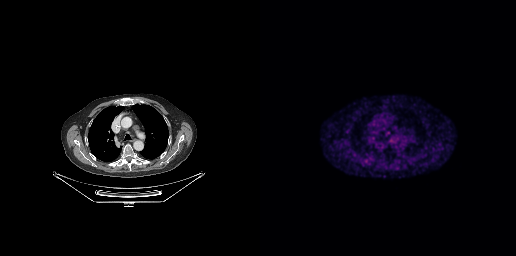
- Paired axial CT (left) and PSMA PET (right), 68Ga tracer
- acquired on GE Discovery 690
Findings: This slice has no annotated PSMA-avid lesion.